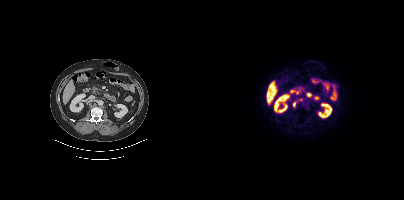
Two-panel axial: CT | PSMA PET, 18F-PSMA tracer. PET matrix 200×200, 4.1 mm in-plane voxel size. Coordinates are pixels of the whole 404×200 image, on the PET (right) panel. PSMA-avid tumor lesion bounding box (x1, y1, x2, y2): x1=293 y1=103 x2=295 y2=107. Small PSMA-avid foci (2 to 4 PET voxels across) near (center x, center y): (300, 99) / (307, 107).